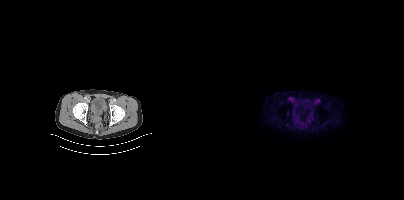
{"image_size":[404,200],"boxes_on":"pet_panel","coord_format":"x0,y0,x1,y1","psma_avid_lesions":false,"modality":"PSMA PET/CT","view":"axial","tracer":"18F-PSMA"}